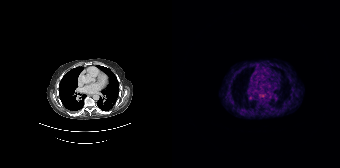
Negative for PSMA-avid disease on this slice. Two-panel axial: CT | PSMA PET, 68Ga-PSMA tracer. PET matrix 168×168, 4.1 mm in-plane voxel size.